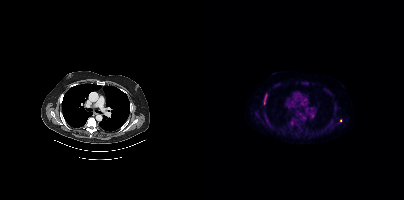
Technique: Left: CT. Right: PSMA PET, same axial level, 18F-PSMA tracer.
Findings: Coordinates are pixels of the whole 404×200 image, on the PET (right) panel. PSMA-avid tumor lesion bounding boxes (x0, y0)-(x1, y1): (264, 114)-(269, 125) | (290, 120)-(294, 125) | (264, 94)-(266, 104). Small PSMA-avid foci (2 to 4 PET voxels across) near (center x, center y): (340, 120) | (262, 122).